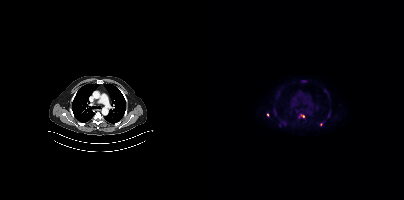
Paired axial CT (left) and PSMA PET (right), [18F]PSMA-1007 tracer. Slice 291 of 395. Coordinates are pixels of the whole 404×200 image, on the PET (right) panel. Small PSMA-avid foci (2 to 4 PET voxels across) near (center x, center y): (302, 116), (321, 125), (267, 114).